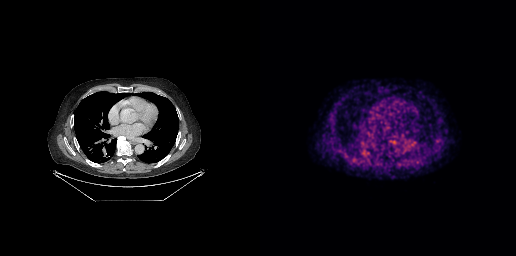
Left: CT. Right: PSMA PET, same axial level, [68Ga]Ga-PSMA-11 tracer. Negative for PSMA-avid disease on this slice.